Two-panel axial: CT | PSMA PET, 68Ga-PSMA tracer. PET matrix 200×200, 4.1 mm in-plane voxel size.
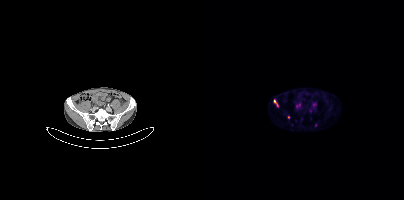
Coordinates are pixels of the whole 404×200 image, on the PET (right) panel. (showing 3 of 4 foci) PSMA-avid tumor lesion bounding boxes (x1, y1, x2, y2): x1=296 y1=103 x2=300 y2=108 | x1=274 y1=100 x2=278 y2=106. Small PSMA-avid focus (2 to 4 PET voxels across) near (center x, center y): (288, 117).